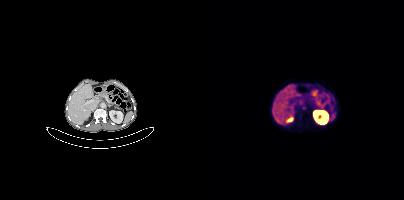
Paired axial CT (left) and PSMA PET (right), 68Ga tracer. Coordinates are pixels of the whole 404×200 image, on the PET (right) panel. Small PSMA-avid focus (2 to 4 PET voxels across) near (center x, center y): (304, 107).